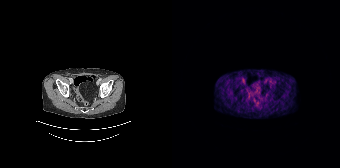
No tumor lesions annotated on this slice.